modality: PSMA PET/CT | tracer: 18F-PSMA | view: axial | PET matrix: 200×200
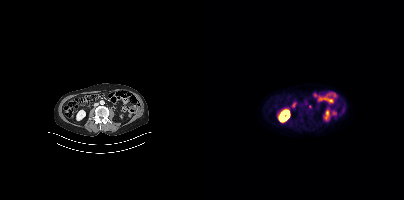
Only PSMA-avid lesion pieces thinner than 2 PET voxels on this slice (not listed).